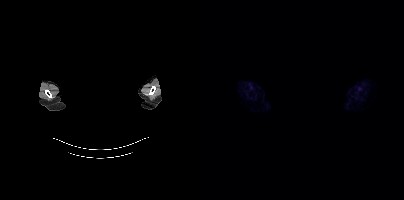
- any black rectangle over the head is a privacy mask, not anatomy
- Two-panel axial: CT | PSMA PET, 68Ga-PSMA tracer
- acquired on Siemens Biograph mCT Flow 20
Findings: No tumor lesions annotated on this slice.